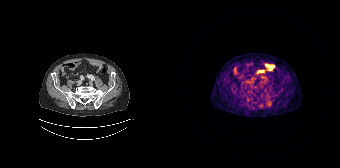
- Paired axial CT (left) and PSMA PET (right), 68Ga-PSMA tracer
- slice position z = -1544 mm
- PET matrix 168×168, 4.1 mm in-plane voxel size
Findings: No tumor lesions annotated on this slice.